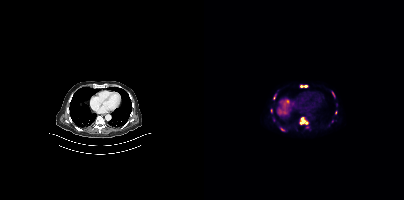
Coordinates are pixels of the whole 404×200 image, on the PET (right) panel. PSMA-avid tumor lesion bounding boxes (partial; 2 more foci not listed):
| # | x0 | y0 | x1 | y1 |
|---|---|---|---|---|
| 1 | 300 | 117 | 307 | 124 |
| 2 | 280 | 128 | 284 | 130 |
Small PSMA-avid foci (2 to 4 PET voxels across) near (center x, center y): (305, 86); (301, 86); (274, 98).
Two-panel axial: CT | PSMA PET, 18F-PSMA tracer.